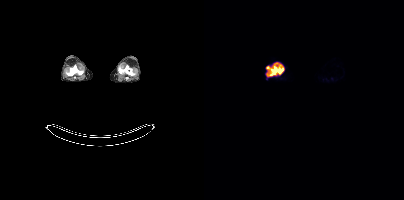
{"modality":"PSMA PET/CT","view":"axial","tracer":"18F-PSMA","image_size":[404,200],"boxes_on":"pet_panel","coord_format":"x0,y0,x1,y1","lesion_bboxes":[[266,63,283,76]]}